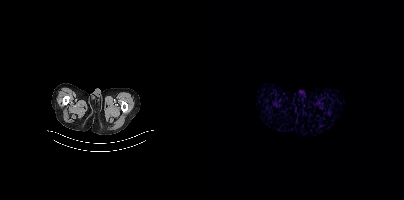
Paired axial CT (left) and PSMA PET (right), 68Ga tracer. Negative for PSMA-avid disease on this slice.